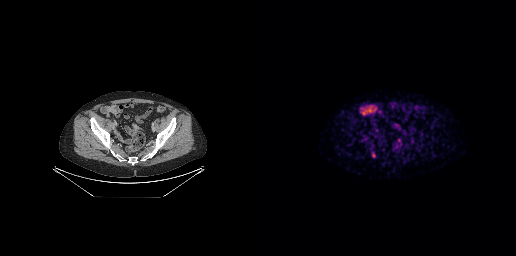
- Left: CT. Right: PSMA PET, same axial level, 68Ga tracer
- slice 102 of 299
- PET matrix 256×256, 2.7 mm in-plane voxel size
Findings: Only PSMA-avid lesion pieces thinner than 2 PET voxels on this slice (not listed).